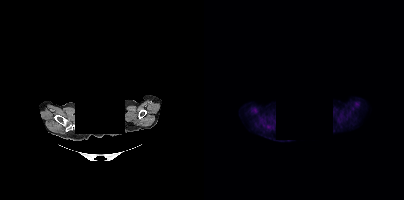
Left: CT. Right: PSMA PET, same axial level, 18F-PSMA tracer. Slice 376 of 415. Face de-identified by blanking a block of the head. This slice has no annotated PSMA-avid lesion.